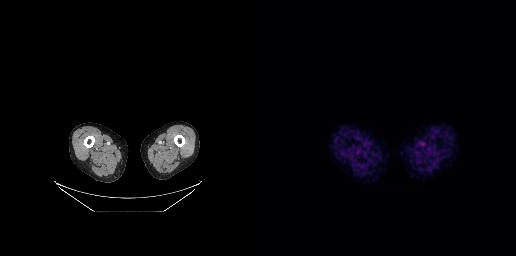
No PSMA-avid tumor lesions on this slice. Left: CT. Right: PSMA PET, same axial level, 68Ga tracer. Slice position z = -830 mm. PET matrix 256×256, 2.7 mm in-plane voxel size.